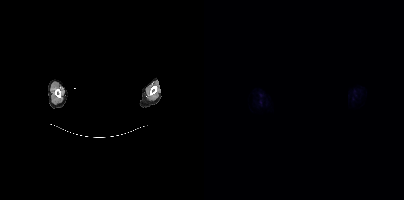
No PSMA-avid tumor lesions on this slice. Any black rectangle over the head is a privacy mask, not anatomy. Paired axial CT (left) and PSMA PET (right), [18F]PSMA-1007 tracer. Acquired on Siemens Biograph mCT Flow 20. Slice position z = -329 mm. PET matrix 200×200, 4.1 mm in-plane voxel size.